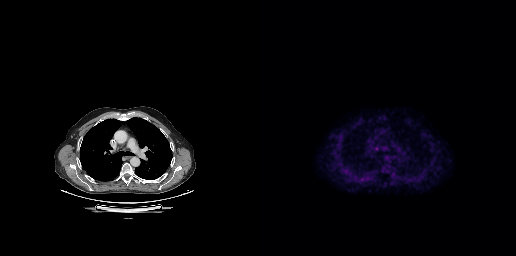
- Paired axial CT (left) and PSMA PET (right), 18F tracer
- slice 197 of 263
- PET matrix 256×256, 2.7 mm in-plane voxel size
Findings: No PSMA-avid tumor lesions on this slice.